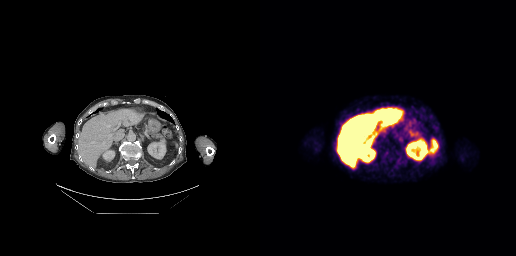
{"modality":"PSMA PET/CT","view":"axial","tracer":"18F","image_size":[516,256],"boxes_on":"pet_panel","coord_format":"x0,y0,x1,y1","psma_avid_lesions":false}